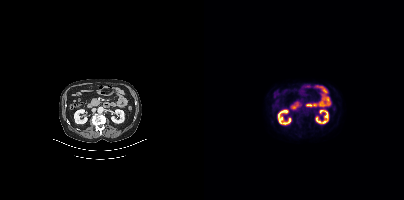
Negative for PSMA-avid disease on this slice.